- Paired axial CT (left) and PSMA PET (right), 18F-PSMA tracer
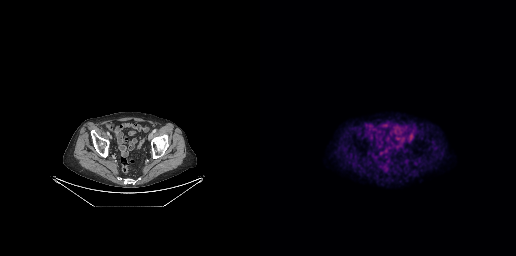
Findings: Negative for PSMA-avid disease on this slice.